- Paired axial CT (left) and PSMA PET (right), [68Ga]Ga-PSMA-11 tracer
- slice 100 of 165
- PET matrix 168×168, 4.1 mm in-plane voxel size
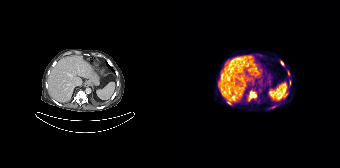
Findings: Coordinates are pixels of the whole 340×168 image, on the PET (right) panel. (showing 6 of 7 foci) PSMA-avid tumor lesion bounding boxes (x0, y0)-(x1, y1): (248, 91)-(256, 101); (226, 101)-(230, 104); (271, 106)-(276, 108); (281, 61)-(283, 65). Small PSMA-avid foci (2 to 4 PET voxels across) near (center x, center y): (286, 95); (288, 73).